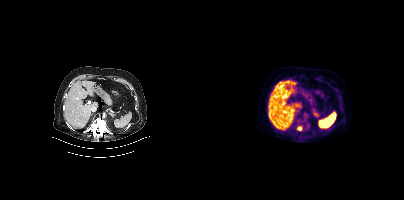
- Paired axial CT (left) and PSMA PET (right), 18F-PSMA tracer
- acquired on Siemens Biograph mCT Flow 20
- slice position z = 262 mm
- PET matrix 200×200, 4.1 mm in-plane voxel size
Findings: Coordinates are pixels of the whole 404×200 image, on the PET (right) panel. Small PSMA-avid focus (2 to 4 PET voxels across) near (center x, center y): (300, 128).